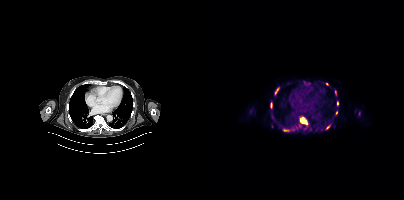
Paired axial CT (left) and PSMA PET (right), 18F tracer. Slice position z = -1062 mm. PET matrix 200×200, 4.1 mm in-plane voxel size.
Coordinates are pixels of the whole 404×200 image, on the PET (right) panel. PSMA-avid tumor lesion bounding boxes (partial; 1 more focus not listed):
| # | x0 | y0 | x1 | y1 |
|---|---|---|---|---|
| 1 | 300 | 117 | 307 | 124 |
| 2 | 283 | 129 | 289 | 131 |
| 3 | 275 | 88 | 279 | 94 |
| 4 | 337 | 101 | 338 | 105 |
| 5 | 270 | 103 | 272 | 107 |
Small PSMA-avid foci (2 to 4 PET voxels across) near (center x, center y): (335, 92); (336, 112); (326, 83); (328, 127); (316, 129).